modality: PSMA PET/CT | tracer: 18F | view: axial
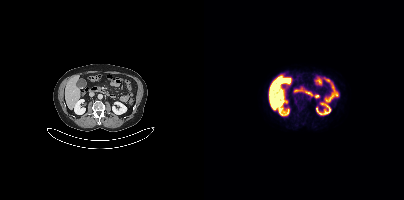
No PSMA-avid tumor lesions on this slice.